modality: PSMA PET/CT | tracer: [68Ga]Ga-PSMA-11 | view: axial
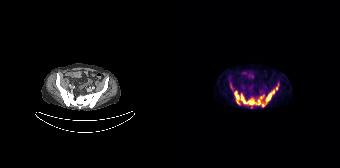
Coordinates are pixels of the whole 340×168 image, on the PET (right) panel. PSMA-avid tumor lesion bounding box (x1, y1, x2, y2): x1=234 y1=87 x2=277 y2=106. Small PSMA-avid focus (2 to 4 PET voxels across) near (center x, center y): (278, 83).